Two-panel axial: CT | PSMA PET, 68Ga-PSMA tracer.
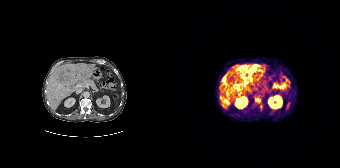
Coordinates are pixels of the whole 340×168 image, on the PET (right) panel. PSMA-avid tumor lesion bounding boxes (partial; 1 more focus not listed):
| # | x0 | y0 | x1 | y1 |
|---|---|---|---|---|
| 1 | 238 | 64 | 257 | 84 |
| 2 | 221 | 76 | 226 | 81 |
| 3 | 223 | 98 | 228 | 102 |
| 4 | 255 | 98 | 260 | 102 |
| 5 | 237 | 86 | 241 | 90 |
| 6 | 234 | 82 | 238 | 85 |
| 7 | 234 | 92 | 239 | 96 |